Technique: Paired axial CT (left) and PSMA PET (right), 18F-PSMA tracer. slice 35 of 401. PET matrix 200×200, 4.1 mm in-plane voxel size.
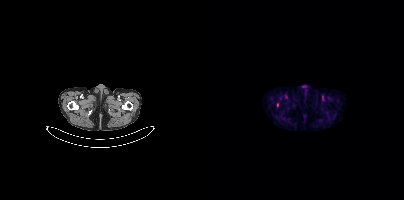
Findings: Coordinates are pixels of the whole 404×200 image, on the PET (right) panel. Small PSMA-avid focus (2 to 4 PET voxels across) near (center x, center y): (277, 104).